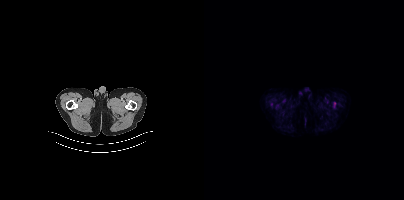
Paired axial CT (left) and PSMA PET (right), [18F]PSMA-1007 tracer. Slice 29 of 413. PET matrix 200×200, 4.1 mm in-plane voxel size. Negative for PSMA-avid disease on this slice.